Technique: Left: CT. Right: PSMA PET, same axial level, 18F tracer. acquired on Siemens Biograph mCT Flow 20. PET matrix 200×200, 4.1 mm in-plane voxel size.
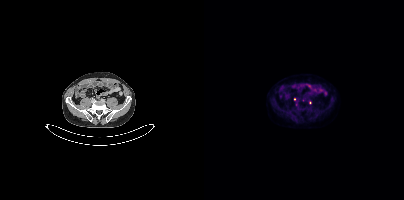
Findings: Coordinates are pixels of the whole 404×200 image, on the PET (right) panel. (showing 1 of 2 foci) Small PSMA-avid focus (2 to 4 PET voxels across) near (center x, center y): (294, 99).